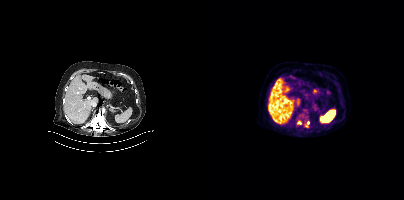
Paired axial CT (left) and PSMA PET (right), 18F tracer. Acquired on Siemens Biograph mCT Flow 20. Slice 243 of 429.
Coordinates are pixels of the whole 404×200 image, on the PET (right) panel. PSMA-avid tumor lesion bounding boxes:
| # | x0 | y0 | x1 | y1 |
|---|---|---|---|---|
| 1 | 304 | 121 | 309 | 127 |
Small PSMA-avid focus (2 to 4 PET voxels across) near (center x, center y): (299, 122).